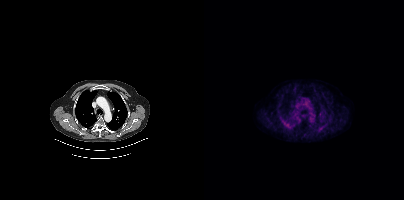
modality: PSMA PET/CT | tracer: 18F | view: axial | PET matrix: 200×200
No PSMA-avid tumor lesions on this slice.